Privacy masking over the head, with the pixels inside a rectangle set to black.
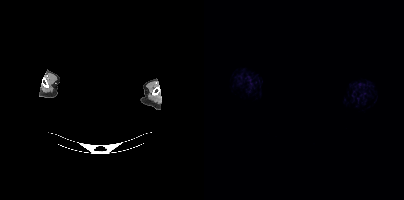
No tumor lesions annotated on this slice.